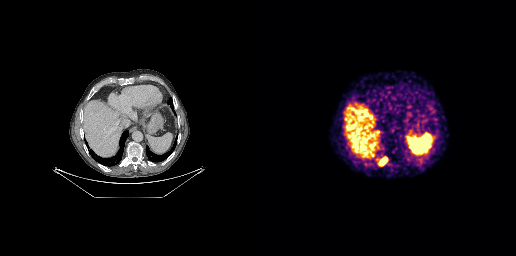
Findings: Coordinates are pixels of the whole 516×256 image, on the PET (right) panel. PSMA-avid tumor lesion bounding box (x1, y1, x2, y2): x1=379 y1=157 x2=387 y2=165.
- Two-panel axial: CT | PSMA PET, [68Ga]Ga-PSMA-11 tracer
- slice position z = -519 mm